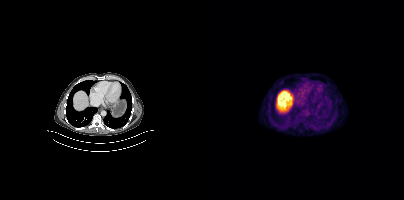
{"image_size":[404,200],"boxes_on":"pet_panel","coord_format":"x0,y0,x1,y1","psma_avid_lesions":false,"modality":"PSMA PET/CT","view":"axial","tracer":"18F"}